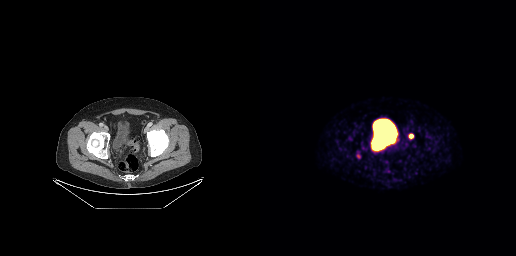
Findings: Coordinates are pixels of the whole 516×256 image, on the PET (right) panel. Small PSMA-avid focus (2 to 4 PET voxels across) near (center x, center y): (411, 135).
Technique: Paired axial CT (left) and PSMA PET (right), 68Ga tracer. acquired on GE Discovery 690. PET matrix 256×256, 2.7 mm in-plane voxel size.